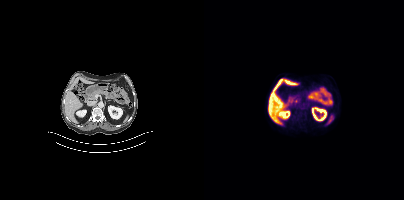
This slice has no annotated PSMA-avid lesion. Paired axial CT (left) and PSMA PET (right), 18F tracer. Acquired on Siemens Biograph mCT Flow 20. PET matrix 200×200, 4.1 mm in-plane voxel size.